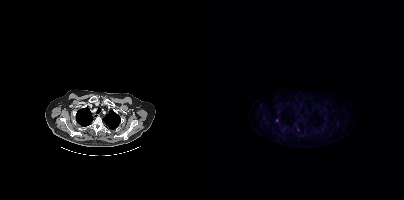
Coordinates are pixels of the whole 404×200 image, on the PET (right) panel. Small PSMA-avid foci (2 to 4 PET voxels across) near (center x, center y): (298, 129); (276, 120).